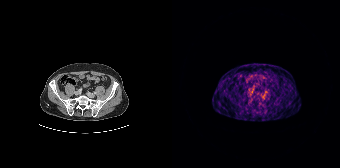
Coordinates are pixels of the whole 340×168 image, on the PET (right) panel. Small PSMA-avid focus (2 to 4 PET voxels across) near (center x, center y): (249, 90).